An anonymization step blacked out a rectangle over the head in this scan. Paired axial CT (left) and PSMA PET (right), 18F-PSMA tracer. Slice position z = -330 mm. PET matrix 200×200, 4.1 mm in-plane voxel size.
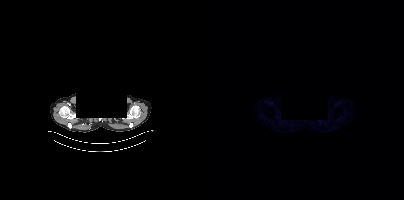
No tumor lesions annotated on this slice.